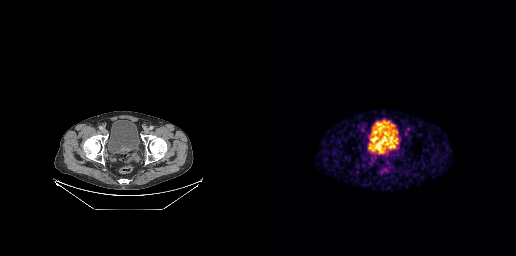
Technique: Two-panel axial: CT | PSMA PET, 68Ga tracer. acquired on GE Discovery 690. PET matrix 256×256, 2.7 mm in-plane voxel size.
Findings: Coordinates are pixels of the whole 516×256 image, on the PET (right) panel. PSMA-avid tumor lesion bounding box (x0,y0,x1,y1): [371,139,391,153].